Technique: Paired axial CT (left) and PSMA PET (right), 18F tracer. acquired on Siemens Biograph mCT Flow 20.
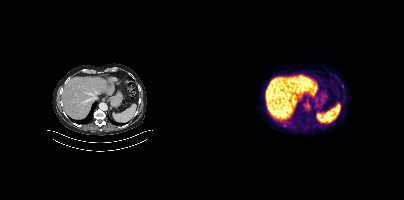
Findings: No tumor lesions annotated on this slice.